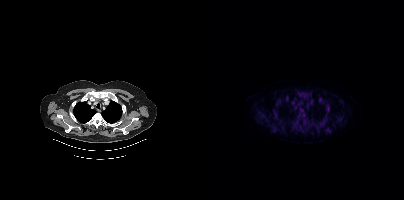
Technique: Left: CT. Right: PSMA PET, same axial level, [18F]PSMA-1007 tracer. PET matrix 200×200, 4.1 mm in-plane voxel size.
Findings: Coordinates are pixels of the whole 404×200 image, on the PET (right) panel. PSMA-avid tumor lesion bounding boxes (x0, y0)-(x1, y1): (297, 91)-(307, 97) / (326, 102)-(329, 111) / (299, 113)-(303, 121) / (273, 109)-(277, 116) / (319, 121)-(323, 125). Small PSMA-avid foci (2 to 4 PET voxels across) near (center x, center y): (287, 98) / (263, 116) / (328, 129) / (275, 129) / (279, 100) / (320, 100) / (299, 119).